Two-panel axial: CT | PSMA PET, [68Ga]Ga-PSMA-11 tracer.
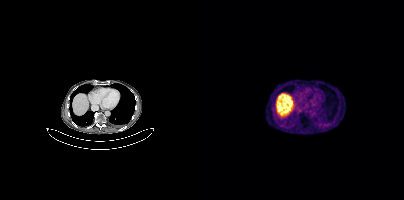
This slice has no annotated PSMA-avid lesion.